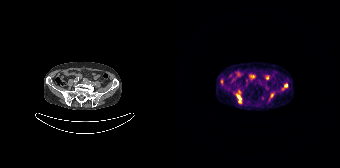
Coordinates are pixels of the whole 340×168 image, on the PET (right) panel. (showing 4 of 5 foci) PSMA-avid tumor lesion bounding box (x1, y1, x2, y2): x1=236 y1=91 x2=241 y2=103. Small PSMA-avid foci (2 to 4 PET voxels across) near (center x, center y): (285, 85) / (272, 95) / (221, 81).
modality: PSMA PET/CT | tracer: 68Ga-PSMA | view: axial